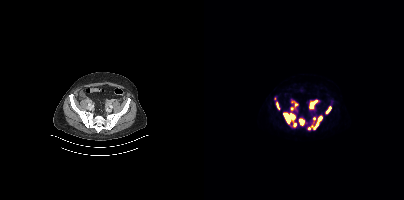
modality: PSMA PET/CT | tracer: 18F | view: axial
Coordinates are pixels of the whole 404×200 image, on the PET (right) panel. (showing 9 of 10 foci) PSMA-avid tumor lesion bounding boxes (x1, y1, x2, y2): x1=283 y1=112 x2=296 y2=127 / x1=308 y1=115 x2=322 y2=129 / x1=309 y1=100 x2=317 y2=109 / x1=299 y1=118 x2=304 y2=125 / x1=326 y1=106 x2=331 y2=113 / x1=276 y1=102 x2=279 y2=109 / x1=292 y1=101 x2=297 y2=106. Small PSMA-avid foci (2 to 4 PET voxels across) near (center x, center y): (292, 108) / (314, 118).